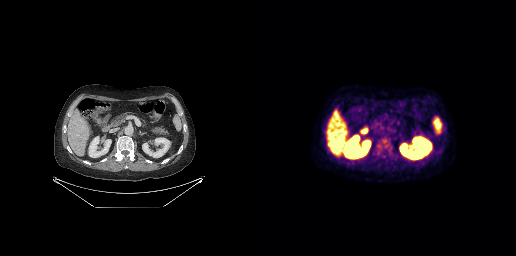
- Left: CT. Right: PSMA PET, same axial level, [18F]PSMA-1007 tracer
- acquired on GE Discovery 690
- PET matrix 256×256, 2.7 mm in-plane voxel size
Findings: Negative for PSMA-avid disease on this slice.